- Paired axial CT (left) and PSMA PET (right), 18F-PSMA tracer
- slice 28 of 263
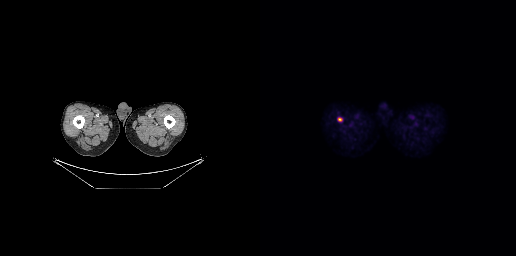
Findings: Coordinates are pixels of the whole 516×256 image, on the PET (right) panel. PSMA-avid tumor lesion bounding box (x0,y0,x1,y1): [337,117,342,121].